- Left: CT. Right: PSMA PET, same axial level, 68Ga-PSMA tracer
- slice position z = -1478 mm
- PET matrix 168×168, 4.1 mm in-plane voxel size
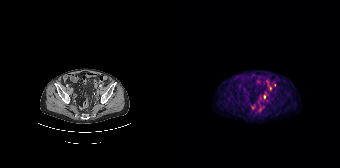
Findings: Coordinates are pixels of the whole 340×168 image, on the PET (right) panel. (showing 1 of 3 foci) Small PSMA-avid focus (2 to 4 PET voxels across) near (center x, center y): (264, 96).